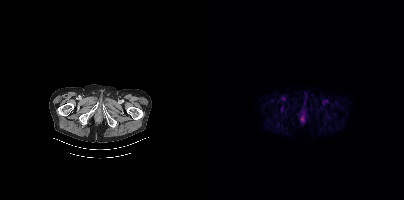
Technique: Paired axial CT (left) and PSMA PET (right), 18F-PSMA tracer.
Findings: No PSMA-avid tumor lesions on this slice.